modality: PSMA PET/CT | tracer: 18F | view: axial
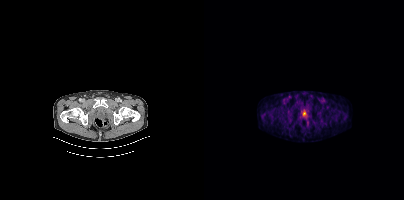
This slice has no annotated PSMA-avid lesion.